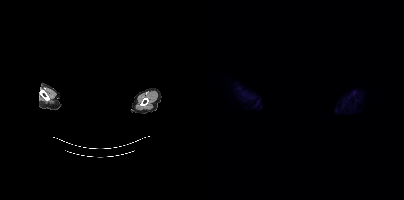
Technique: Two-panel axial: CT | PSMA PET, [18F]PSMA-1007 tracer. PET matrix 200×200, 4.1 mm in-plane voxel size.
Note: The head region is masked for de-identification.
Findings: No PSMA-avid tumor lesions on this slice.